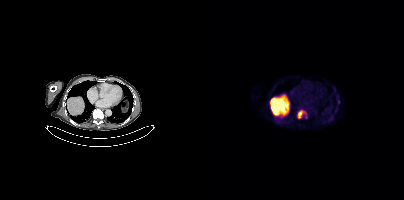
Coordinates are pixels of the whole 404×200 image, on the PET (right) panel. (showing 2 of 3 foci) PSMA-avid tumor lesion bounding box (x0,y0,x1,y1): [297,110,306,118]. Small PSMA-avid focus (2 to 4 PET voxels across) near (center x, center y): (338, 101). Paired axial CT (left) and PSMA PET (right), 18F-PSMA tracer. PET matrix 200×200, 4.1 mm in-plane voxel size.